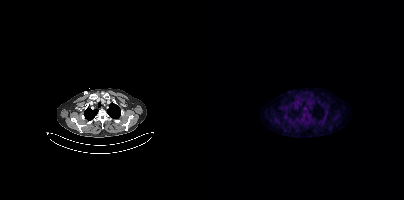
Findings: Coordinates are pixels of the whole 404×200 image, on the PET (right) panel. Small PSMA-avid focus (2 to 4 PET voxels across) near (center x, center y): (303, 116).
Technique: Paired axial CT (left) and PSMA PET (right), 18F-PSMA tracer.